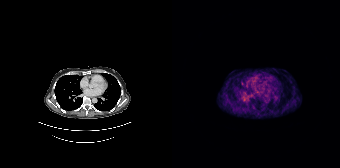
Negative for PSMA-avid disease on this slice.
modality: PSMA PET/CT | tracer: 68Ga | view: axial | PET matrix: 168×168